Technique: Two-panel axial: CT | PSMA PET, [18F]PSMA-1007 tracer. PET matrix 256×256, 2.7 mm in-plane voxel size.
Note: De-identified by setting a box covering the face to black before release.
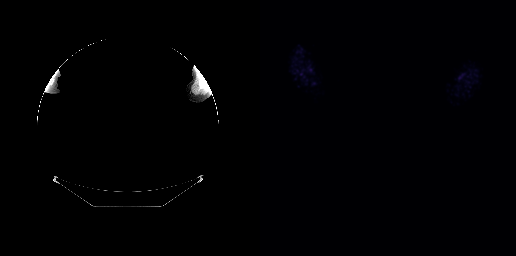
Findings: Negative for PSMA-avid disease on this slice.